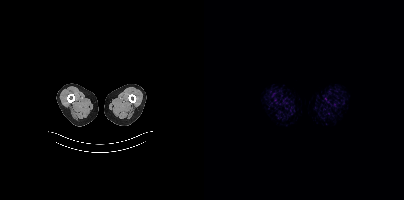
- Two-panel axial: CT | PSMA PET, [18F]PSMA-1007 tracer
- slice 5 of 413
Findings: No tumor lesions annotated on this slice.